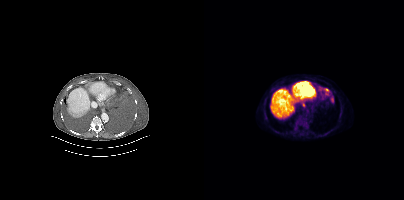
Coordinates are pixels of the whole 404×200 image, on the PET (right) panel. PSMA-avid tumor lesion bounding boxes:
| # | x0 | y0 | x1 | y1 |
|---|---|---|---|---|
| 1 | 318 | 87 | 331 | 95 |
| 2 | 330 | 96 | 334 | 102 |
| 3 | 301 | 102 | 305 | 106 |
Small PSMA-avid focus (2 to 4 PET voxels across) near (center x, center y): (312, 110).
Two-panel axial: CT | PSMA PET, [18F]PSMA-1007 tracer.